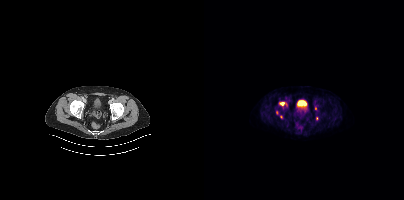
- Paired axial CT (left) and PSMA PET (right), 18F-PSMA tracer
- acquired on Siemens Biograph mCT Flow 20
- slice 77 of 444
Findings: Coordinates are pixels of the whole 404×200 image, on the PET (right) panel. (showing 1 of 3 foci) PSMA-avid tumor lesion bounding box (x0, y0)-(x1, y1): (279, 102)-(284, 105).